- Left: CT. Right: PSMA PET, same axial level, [18F]PSMA-1007 tracer
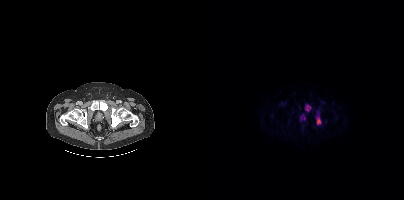
Findings: Coordinates are pixels of the whole 404×200 image, on the PET (right) panel. PSMA-avid tumor lesion bounding boxes (x0, y0)-(x1, y1): (317, 118)-(320, 124) | (301, 115)-(305, 119) | (306, 105)-(310, 110).